Left: CT. Right: PSMA PET, same axial level, 18F tracer. Slice 264 of 442. PET matrix 200×200, 4.1 mm in-plane voxel size.
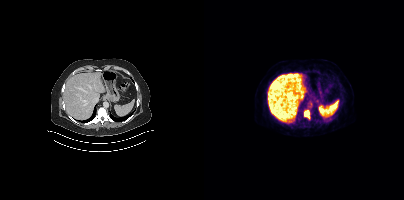
Coordinates are pixels of the whole 404×200 image, on the PET (right) panel. PSMA-avid tumor lesion bounding boxes:
| # | x0 | y0 | x1 | y1 |
|---|---|---|---|---|
| 1 | 304 | 110 | 309 | 118 |